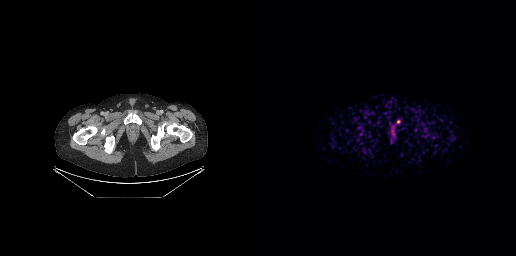
Coordinates are pixels of the whole 516×256 image, on the PET (right) panel. Small PSMA-avid focus (2 to 4 PET voxels across) near (center x, center y): (398, 121).